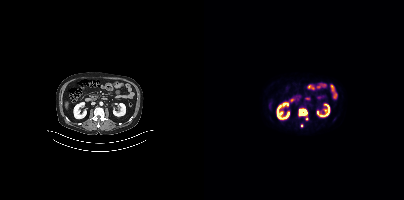
Coordinates are pixels of the whole 404×200 image, on the PET (right) panel. PSMA-avid tumor lesion bounding box (x1, y1, x2, y2): x1=298 y1=108 x2=307 y2=116. Small PSMA-avid foci (2 to 4 PET voxels across) near (center x, center y): (307, 118); (301, 125).